modality: PSMA PET/CT | tracer: [18F]PSMA-1007 | view: axial
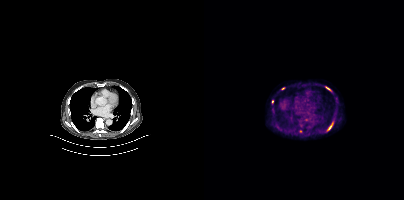
Coordinates are pixels of the whole 404×200 image, on the PET (right) panel. (showing 4 of 5 foci) PSMA-avid tumor lesion bounding boxes (x0, y0)-(x1, y1): (327, 123)-(332, 130); (326, 87)-(330, 90). Small PSMA-avid foci (2 to 4 PET voxels across) near (center x, center y): (272, 101); (283, 88).